- Paired axial CT (left) and PSMA PET (right), [18F]PSMA-1007 tracer
- acquired on Siemens Biograph mCT Flow 20
- PET matrix 200×200, 4.1 mm in-plane voxel size
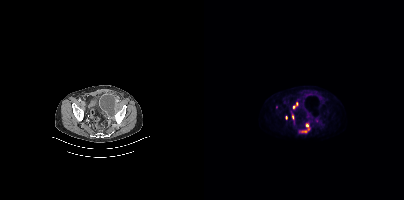
Findings: Coordinates are pixels of the whole 404×200 image, on the PET (right) panel. Small PSMA-avid foci (2 to 4 PET voxels across) near (center x, center y): (307, 125); (294, 107); (296, 103); (286, 117); (276, 107); (292, 117).